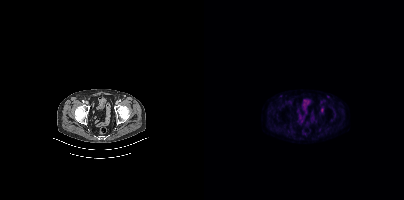
Findings: Coordinates are pixels of the whole 404×200 image, on the PET (right) panel. PSMA-avid tumor lesion bounding box (x0,y0,x1,y1): [321,107,323,112].
- Paired axial CT (left) and PSMA PET (right), [18F]PSMA-1007 tracer